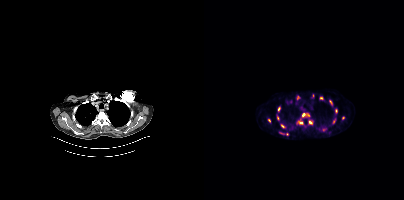
- Left: CT. Right: PSMA PET, same axial level, 18F-PSMA tracer
- slice 374 of 466
Findings: Coordinates are pixels of the whole 404×200 image, on the PET (right) panel. (showing 14 of 15 foci) PSMA-avid tumor lesion bounding boxes (x0,y0,x1,y1): [302,113,309,117], [296,120,303,124], [296,95,300,100], [280,124,285,128], [309,120,312,124], [278,107,280,111], [277,115,279,120], [329,100,332,104], [279,132,284,134]. Small PSMA-avid foci (2 to 4 PET voxels across) near (center x, center y): (313, 95), (336, 110), (269, 120), (343, 117), (333, 121).